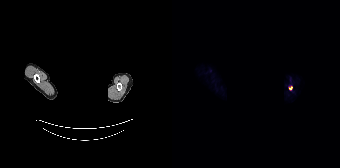
Left: CT. Right: PSMA PET, same axial level, 18F-PSMA tracer. Acquired on Siemens Biograph 64-4R TruePoint. Slice position z = -682 mm. PET matrix 168×168, 4.1 mm in-plane voxel size. Any black rectangle over the head is a privacy mask, not anatomy. Coordinates are pixels of the whole 340×168 image, on the PET (right) panel. Small PSMA-avid focus (2 to 4 PET voxels across) near (center x, center y): (290, 87).